- facial anatomy redacted by setting a rectangular region of the head to black
- Two-panel axial: CT | PSMA PET, 18F-PSMA tracer
- acquired on Siemens Biograph mCT Flow 20
- slice position z = -142 mm
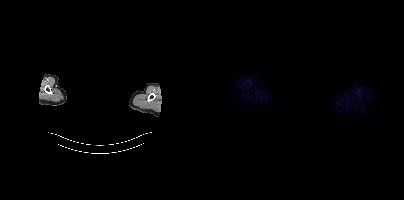
Findings: This slice has no annotated PSMA-avid lesion.